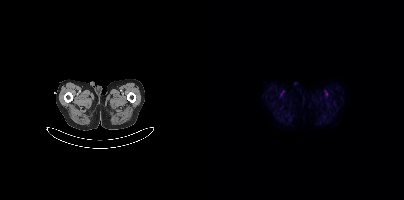
Technique: Paired axial CT (left) and PSMA PET (right), 18F tracer.
Findings: No PSMA-avid tumor lesions on this slice.